modality: PSMA PET/CT | tracer: 18F | view: axial
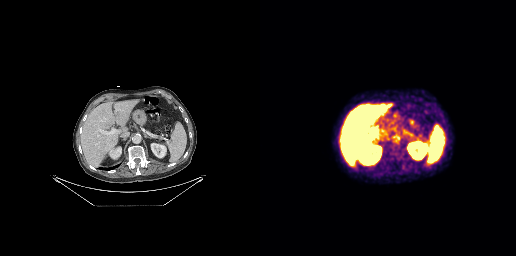
No PSMA-avid tumor lesions on this slice.